Technique: Left: CT. Right: PSMA PET, same axial level, 18F-PSMA tracer. PET matrix 200×200, 4.1 mm in-plane voxel size.
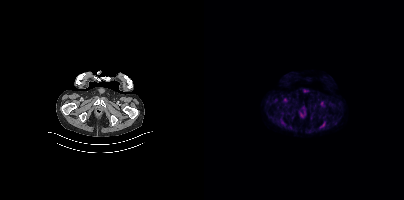
Findings: No tumor lesions annotated on this slice.